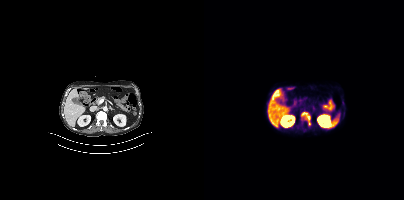
Findings: Coordinates are pixels of the whole 404×200 image, on the PET (right) panel. PSMA-avid tumor lesion bounding boxes (x0,y0,x1,y1): [301,112,310,125]; [343,111,344,116].
- Left: CT. Right: PSMA PET, same axial level, 18F tracer
- acquired on Siemens Biograph mCT Flow 20
- slice 190 of 401
- PET matrix 200×200, 4.1 mm in-plane voxel size